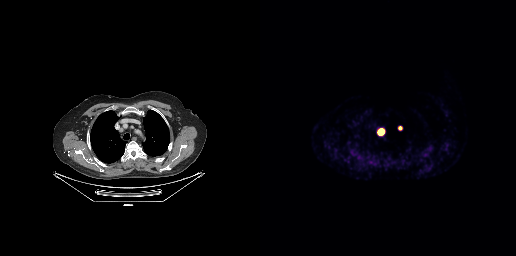
Left: CT. Right: PSMA PET, same axial level, 18F tracer. PET matrix 256×256, 2.7 mm in-plane voxel size.
Coordinates are pixels of the whole 516×256 image, on the PET (right) panel. PSMA-avid tumor lesion bounding boxes:
| # | x0 | y0 | x1 | y1 |
|---|---|---|---|---|
| 1 | 377 | 128 | 384 | 135 |
Small PSMA-avid focus (2 to 4 PET voxels across) near (center x, center y): (400, 128).